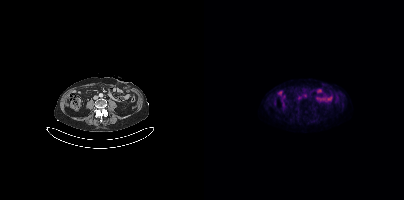
This slice has no annotated PSMA-avid lesion.
modality: PSMA PET/CT | tracer: 18F-PSMA | view: axial | PET matrix: 200×200